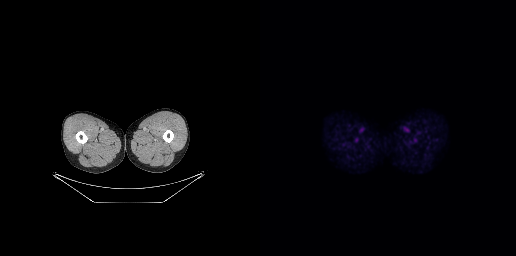
Paired axial CT (left) and PSMA PET (right), [18F]PSMA-1007 tracer. This slice has no annotated PSMA-avid lesion.